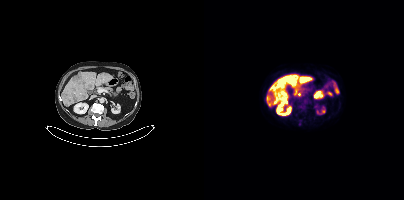
modality: PSMA PET/CT | tracer: 18F | view: axial
Coordinates are pixels of the whole 404×200 image, on the PET (right) panel. PSMA-avid tumor lesion bounding boxes (x0,y0,x1,y1): [290,79,295,85], [302,76,307,81], [282,76,288,81], [277,82,281,87].